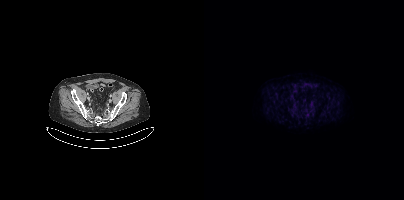
{"image_size":[404,200],"boxes_on":"pet_panel","coord_format":"x0,y0,x1,y1","psma_avid_lesions":false,"modality":"PSMA PET/CT","view":"axial","tracer":"18F-PSMA"}